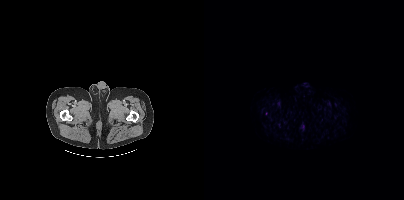
Only PSMA-avid lesion pieces thinner than 2 PET voxels on this slice (not listed). Two-panel axial: CT | PSMA PET, [18F]PSMA-1007 tracer. Slice position z = -1548 mm. PET matrix 200×200, 4.1 mm in-plane voxel size.